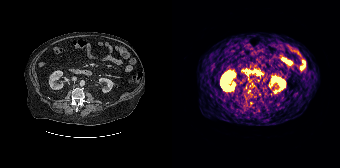
modality: PSMA PET/CT | tracer: 68Ga | view: axial
This slice has no annotated PSMA-avid lesion.